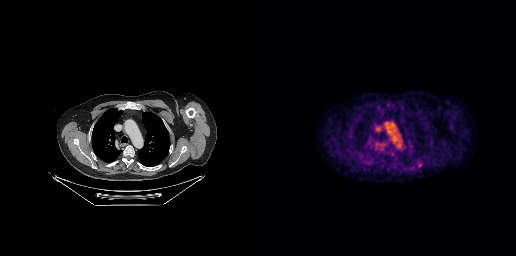
Coordinates are pixels of the whole 516×256 image, on the PET (right) panel. Small PSMA-avid focus (2 to 4 PET voxels across) near (center x, center y): (419, 164).